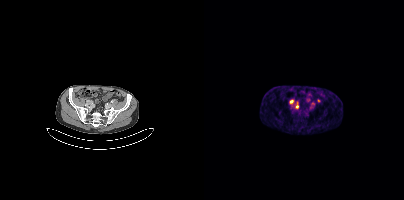
Two-panel axial: CT | PSMA PET, [68Ga]Ga-PSMA-11 tracer. Acquired on Siemens Biograph mCT Flow 20. Slice 134 of 452. Coordinates are pixels of the whole 404×200 image, on the PET (right) panel. (showing 3 of 4 foci) PSMA-avid tumor lesion bounding box (x0,y0,x1,y1): [295,103,298,108]. Small PSMA-avid foci (2 to 4 PET voxels across) near (center x, center y): (291, 101), (318, 100).